- Paired axial CT (left) and PSMA PET (right), 18F tracer
- slice position z = -866 mm
- PET matrix 200×200, 4.1 mm in-plane voxel size
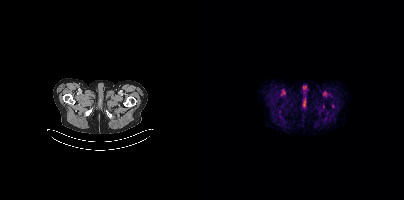
Findings: No tumor lesions annotated on this slice.